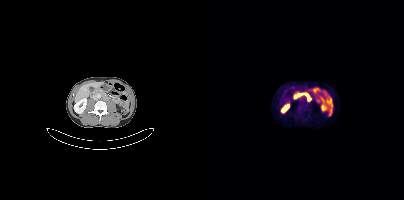
Coordinates are pixels of the whole 404×200 image, on the PET (right) panel. PSMA-avid tumor lesion bounding box (x1, y1, x2, y2): x1=298 y1=105 x2=303 y2=110.
modality: PSMA PET/CT | tracer: 18F-PSMA | view: axial